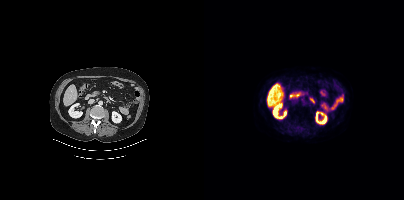
Two-panel axial: CT | PSMA PET, 18F-PSMA tracer. Slice 200 of 462. PET matrix 200×200, 4.1 mm in-plane voxel size. Negative for PSMA-avid disease on this slice.